- Paired axial CT (left) and PSMA PET (right), 68Ga-PSMA tracer
- slice 242 of 409
- PET matrix 200×200, 4.1 mm in-plane voxel size
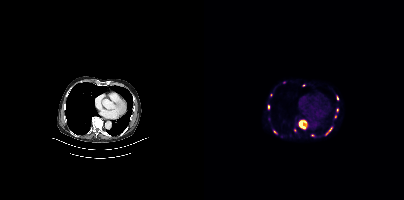
Findings: Coordinates are pixels of the whole 404×200 image, on the PET (right) panel. PSMA-avid tumor lesion bounding boxes (x0,y0,x1,y1): [299,121,306,129], [326,127,332,135]. Small PSMA-avid foci (2 to 4 PET voxels across) near (center x, center y): (268, 106), (274, 131), (312, 135), (337, 98), (337, 109), (335, 116), (294, 130), (303, 85).